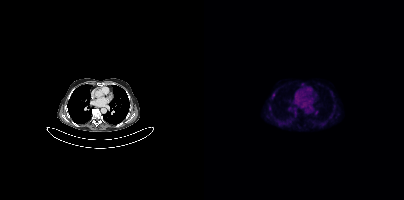
Findings: This slice has no annotated PSMA-avid lesion.
- Two-panel axial: CT | PSMA PET, 18F tracer
- PET matrix 200×200, 4.1 mm in-plane voxel size